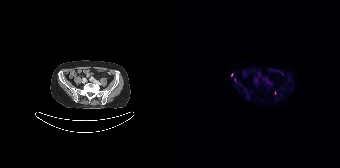
Coordinates are pixels of the whole 340×168 image, on the PET (right) panel. Small PSMA-avid foci (2 to 4 PET voxels across) near (center x, center y): (275, 92) / (231, 75).